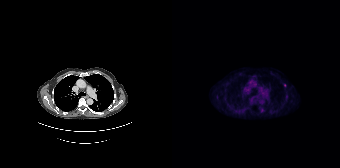
{"modality":"PSMA PET/CT","view":"axial","tracer":"18F-PSMA","image_size":[340,168],"boxes_on":"pet_panel","coord_format":"x0,y0,x1,y1","partial":true,"lesion_bboxes":[]}